- Left: CT. Right: PSMA PET, same axial level, 18F-PSMA tracer
- PET matrix 200×200, 4.1 mm in-plane voxel size
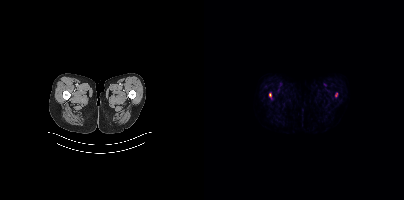
Findings: Coordinates are pixels of the whole 404×200 image, on the PET (right) panel. Small PSMA-avid foci (2 to 4 PET voxels across) near (center x, center y): (270, 94) | (336, 94).